Two-panel axial: CT | PSMA PET, [18F]PSMA-1007 tracer. Acquired on Siemens Biograph mCT Flow 20. Slice position z = -615 mm.
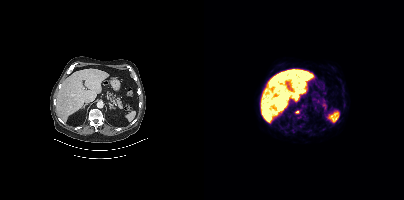
Coordinates are pixels of the whole 404×200 image, on the PET (right) panel. PSMA-avid tumor lesion bounding boxes:
| # | x0 | y0 | x1 | y1 |
|---|---|---|---|---|
| 1 | 295 | 110 | 299 | 113 |